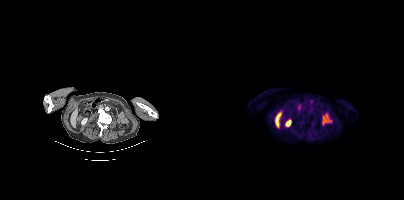
{"modality":"PSMA PET/CT","view":"axial","tracer":"18F-PSMA","image_size":[404,200],"boxes_on":"pet_panel","coord_format":"x0,y0,x1,y1","psma_avid_lesions":false}